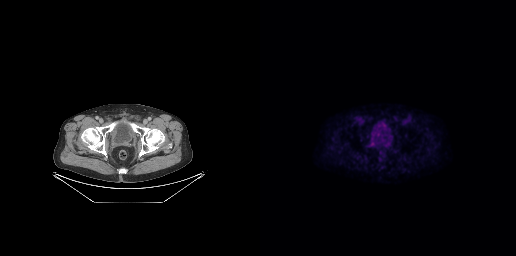
Paired axial CT (left) and PSMA PET (right), 18F-PSMA tracer. Acquired on GE Discovery 690. PET matrix 256×256, 2.7 mm in-plane voxel size. This slice has no annotated PSMA-avid lesion.